Two-panel axial: CT | PSMA PET, [18F]PSMA-1007 tracer. Acquired on Siemens Biograph mCT Flow 20. Slice position z = -1756 mm.
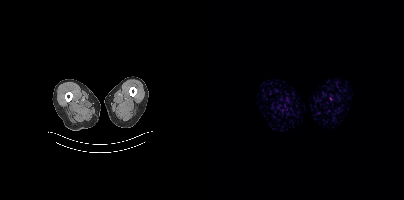
This slice has no annotated PSMA-avid lesion.